The head region is masked for de-identification.
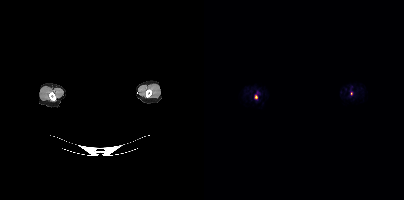
This slice has no annotated PSMA-avid lesion.